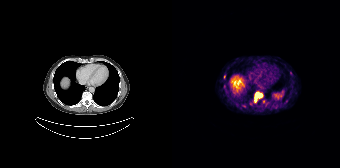
{"image_size":[340,168],"boxes_on":"pet_panel","coord_format":"x0,y0,x1,y1","partial":true,"lesion_bboxes":[[254,92,262,102]],"small_foci_centers":[[250,103],[243,106],[224,86],[291,73]],"modality":"PSMA PET/CT","view":"axial","tracer":"[68Ga]Ga-PSMA-11"}